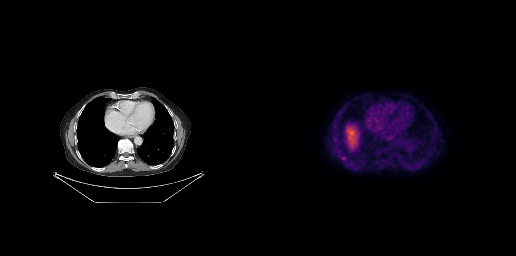
Coordinates are pixels of the whole 516×256 image, on the PET (right) panel. Small PSMA-avid focus (2 to 4 PET voxels across) near (center x, center y): (343, 157).